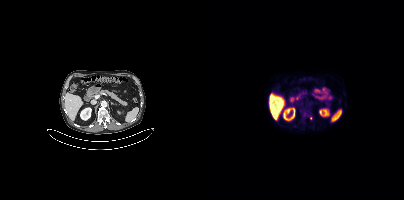
Coordinates are pixels of the whole 404×200 image, on the PET (right) panel. PSMA-avid tumor lesion bounding box (x0,y0,x1,y1): [302,112,306,116]. Small PSMA-avid focus (2 to 4 PET voxels across) near (center x, center y): (311, 118). Two-panel axial: CT | PSMA PET, 18F-PSMA tracer. Slice 200 of 403.